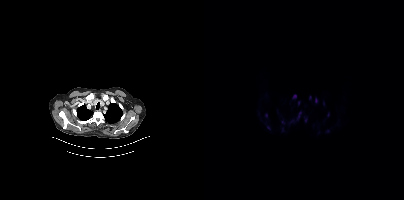
Findings: Coordinates are pixels of the whole 404×200 image, on the PET (right) panel. (showing 6 of 10 foci) PSMA-avid tumor lesion bounding boxes (x1, y1, x2, y2): x1=297 y1=111 x2=301 y2=118 | x1=304 y1=116 x2=307 y2=122 | x1=298 y1=101 x2=300 y2=105. Small PSMA-avid foci (2 to 4 PET voxels across) near (center x, center y): (294, 96) | (310, 97) | (323, 103).
- Left: CT. Right: PSMA PET, same axial level, 18F tracer